Paired axial CT (left) and PSMA PET (right), [18F]PSMA-1007 tracer. Slice 63 of 263. PET matrix 256×256, 2.7 mm in-plane voxel size.
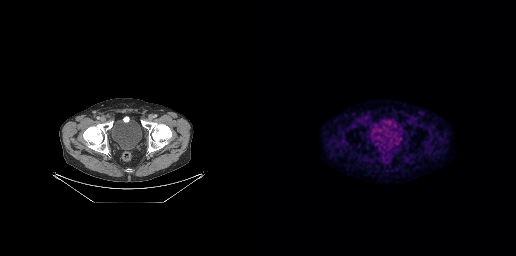
No tumor lesions annotated on this slice.